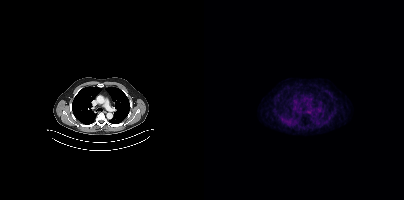
Findings: Negative for PSMA-avid disease on this slice.
- Paired axial CT (left) and PSMA PET (right), 68Ga tracer